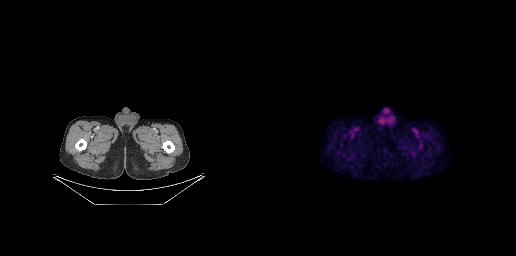
modality: PSMA PET/CT | tracer: 18F-PSMA | view: axial | PET matrix: 256×256
This slice has no annotated PSMA-avid lesion.